modality: PSMA PET/CT | tracer: 18F | view: axial | de-identification: rectangular block over head set to black
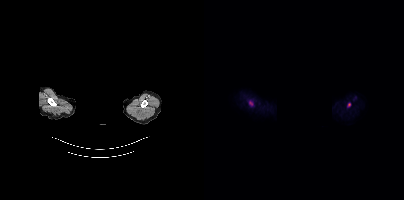
Coordinates are pixels of the whole 404×200 image, on the PET (right) panel. PSMA-avid tumor lesion bounding box (x1, y1, x2, y2): x1=249 y1=101 x2=253 y2=105. Small PSMA-avid focus (2 to 4 PET voxels across) near (center x, center y): (349, 104).